Technique: Paired axial CT (left) and PSMA PET (right), 18F tracer. acquired on Siemens Biograph mCT Flow 20. slice position z = -1028 mm. PET matrix 200×200, 4.1 mm in-plane voxel size.
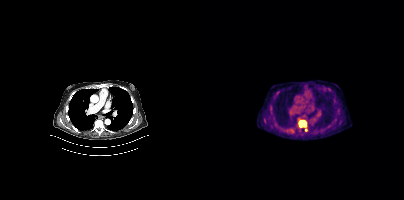
Findings: Coordinates are pixels of the whole 404×200 image, on the PET (right) panel. PSMA-avid tumor lesion bounding box (x0, y0)-(x1, y1): (299, 120)-(306, 126). Small PSMA-avid focus (2 to 4 PET voxels across) near (center x, center y): (305, 129).